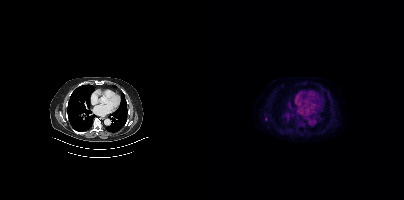
Coordinates are pixels of the whole 404×200 image, on the PET (right) panel. Small PSMA-avid focus (2 to 4 PET voxels across) near (center x, center y): (266, 119).